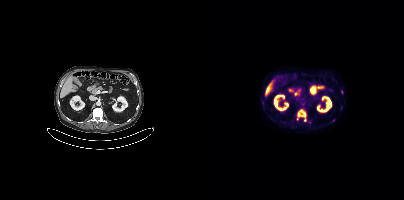
Coordinates are pixels of the whole 404×200 image, on the PET (right) panel. PSMA-avid tumor lesion bounding boxes:
| # | x0 | y0 | x1 | y1 |
|---|---|---|---|---|
| 1 | 297 | 109 | 306 | 121 |
Small PSMA-avid focus (2 to 4 PET voxels across) near (center x, center y): (341, 92).
Paired axial CT (left) and PSMA PET (right), [18F]PSMA-1007 tracer.